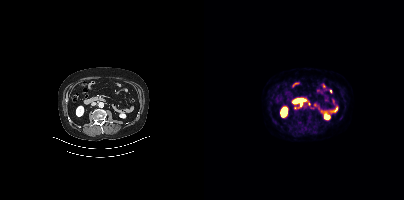
{"modality":"PSMA PET/CT","view":"axial","tracer":"[18F]PSMA-1007","image_size":[404,200],"boxes_on":"pet_panel","coord_format":"x0,y0,x1,y1","partial":true,"lesion_bboxes":[],"small_foci_centers":[[295,107]]}